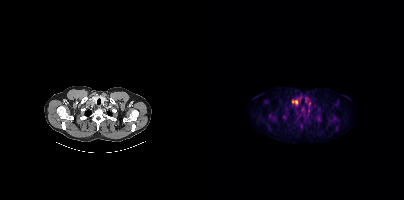
- Two-panel axial: CT | PSMA PET, 18F-PSMA tracer
- slice 352 of 438
- PET matrix 200×200, 4.1 mm in-plane voxel size
Findings: Coordinates are pixels of the whole 404×200 image, on the PET (right) panel. PSMA-avid tumor lesion bounding box (x0, y0)-(x1, y1): (292, 100)-(297, 104).